- Paired axial CT (left) and PSMA PET (right), 18F tracer
- acquired on Siemens Biograph mCT Flow 20
- slice 149 of 466
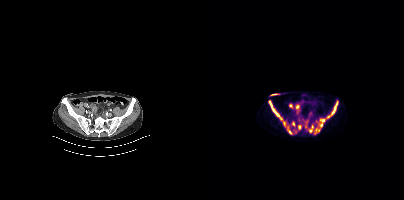
Findings: Coordinates are pixels of the whole 404×200 image, on the PET (right) panel. (showing 8 of 10 foci) PSMA-avid tumor lesion bounding boxes (x0,y0,x1,y1): [268,101,291,133]; [327,101,338,118]; [320,119,325,121]. Small PSMA-avid foci (2 to 4 PET voxels across) near (center x, center y): (321, 124); (310, 130); (293, 123); (299, 127); (312, 126).